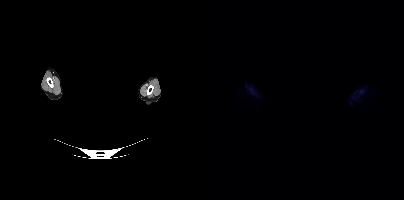
{"modality":"PSMA PET/CT","view":"axial","tracer":"[18F]PSMA-1007","image_size":[404,200],"boxes_on":"pet_panel","coord_format":"x0,y0,x1,y1","psma_avid_lesions":false,"redaction":"privacy mask over head"}